modality: PSMA PET/CT | tracer: [18F]PSMA-1007 | view: axial | PET matrix: 200×200
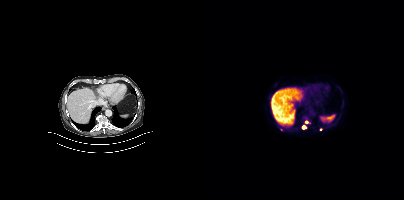
Coordinates are pixels of the whole 404×200 image, on the PET (right) panel. (showing 3 of 4 foci) Small PSMA-avid foci (2 to 4 PET voxels across) near (center x, center y): (303, 127) / (306, 122) / (281, 129).